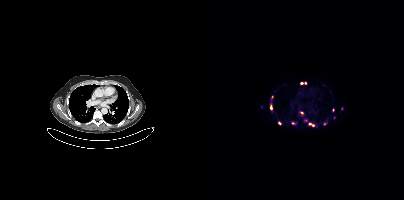
Left: CT. Right: PSMA PET, same axial level, 68Ga-PSMA tracer. Acquired on Siemens Biograph mCT Flow 20.
Coordinates are pixels of the whole 404×200 image, on the PET (right) panel. PSMA-avid tumor lesion bounding boxes (partial; 3 more foci not listed):
| # | x0 | y0 | x1 | y1 |
|---|---|---|---|---|
| 1 | 309 | 123 | 313 | 125 |
| 2 | 299 | 112 | 303 | 114 |
Small PSMA-avid foci (2 to 4 PET voxels across) near (center x, center y): (305, 120); (301, 83); (271, 107); (272, 98); (279, 122); (325, 124); (333, 110); (305, 82).